Paired axial CT (left) and PSMA PET (right), 18F-PSMA tracer. Acquired on Siemens Biograph mCT Flow 20. Slice 175 of 425.
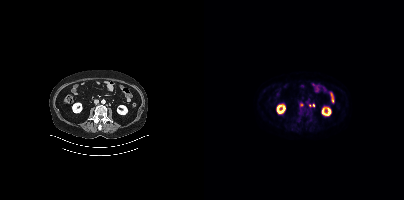
Coordinates are pixels of the whole 404×200 image, on the PET (right) panel. Small PSMA-avid foci (2 to 4 PET voxels across) near (center x, center y): (313, 105) (301, 104) (309, 105).